Head region blanked for anonymization (face removed). Two-panel axial: CT | PSMA PET, 18F tracer. Slice position z = -1038 mm. PET matrix 200×200, 4.1 mm in-plane voxel size.
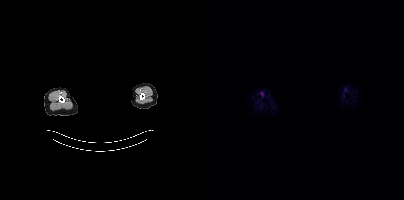
No PSMA-avid tumor lesions on this slice.